Technique: Paired axial CT (left) and PSMA PET (right), 68Ga tracer. acquired on GE Discovery 690. slice position z = -872 mm.
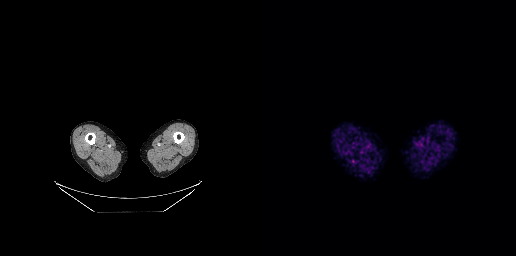
Findings: Negative for PSMA-avid disease on this slice.